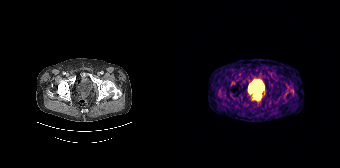
Coordinates are pixels of the whole 340×168 image, on the PET (right) panel. PSMA-avid tumor lesion bounding box (x0, y0)-(x1, y1): (255, 93)-(260, 99).